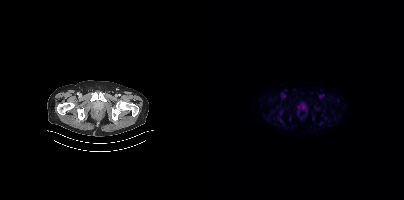
- Left: CT. Right: PSMA PET, same axial level, 18F-PSMA tracer
- acquired on Siemens Biograph mCT Flow 20
- PET matrix 200×200, 4.1 mm in-plane voxel size
Findings: Coordinates are pixels of the whole 404×200 image, on the PET (right) panel. PSMA-avid tumor lesion bounding box (x1, y1, x2, y2): x1=302 y1=104 x2=305 y2=108.